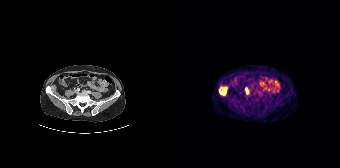
Coordinates are pixels of the whole 340×168 image, on the PET (right) panel. (showing 2 of 3 foci) PSMA-avid tumor lesion bounding boxes (x0,y0,x1,y1): [219,88,226,95]; [245,88,248,93].